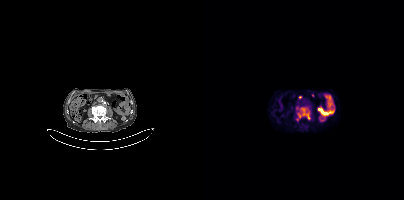
Findings: Coordinates are pixels of the whole 404×200 image, on the PET (right) panel. PSMA-avid tumor lesion bounding box (x1, y1, x2, y2): x1=297 y1=107 x2=310 y2=119. Small PSMA-avid foci (2 to 4 PET voxels across) near (center x, center y): (296, 107) / (297, 119).
- Left: CT. Right: PSMA PET, same axial level, 18F tracer
- acquired on Siemens Biograph mCT Flow 20
- slice 156 of 385
- PET matrix 200×200, 4.1 mm in-plane voxel size